Left: CT. Right: PSMA PET, same axial level, 18F tracer. PET matrix 200×200, 4.1 mm in-plane voxel size.
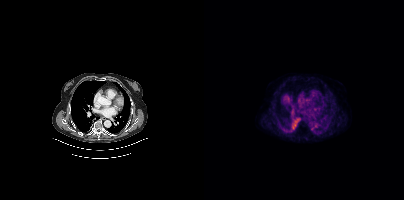
No tumor lesions annotated on this slice.